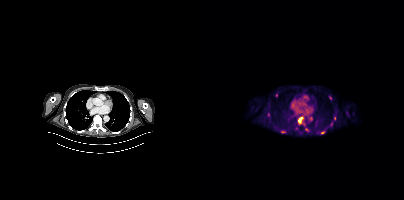
Technique: Two-panel axial: CT | PSMA PET, 18F tracer. acquired on Siemens Biograph mCT Flow 20. slice 259 of 421.
Findings: Coordinates are pixels of the whole 404×200 image, on the PET (right) panel. (showing 5 of 6 foci) PSMA-avid tumor lesion bounding boxes (x1, y1, x2, y2): x1=299 y1=118 x2=301 y2=122 / x1=281 y1=131 x2=285 y2=133. Small PSMA-avid foci (2 to 4 PET voxels across) near (center x, center y): (330, 97) / (322, 132) / (268, 114).